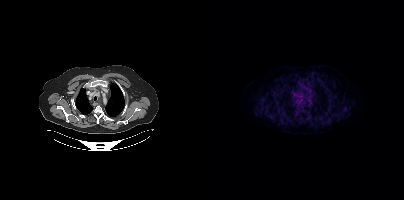
No PSMA-avid tumor lesions on this slice. Paired axial CT (left) and PSMA PET (right), 18F-PSMA tracer. Slice position z = -197 mm. PET matrix 200×200, 4.1 mm in-plane voxel size.